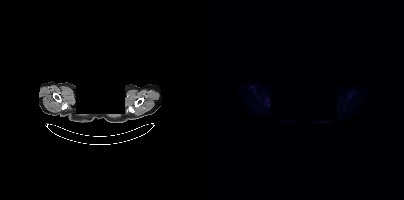
{"modality":"PSMA PET/CT","view":"axial","tracer":"18F","image_size":[404,200],"boxes_on":"pet_panel","coord_format":"x0,y0,x1,y1","de-identification":"facial region redacted","psma_avid_lesions":false}